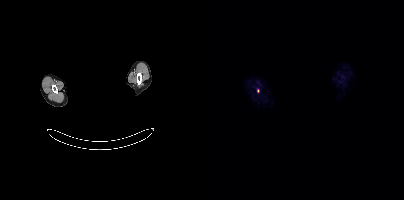
A rectangular block over the head has been blanked out for de-identification. Paired axial CT (left) and PSMA PET (right), 18F tracer. Coordinates are pixels of the whole 404×200 image, on the PET (right) panel. Small PSMA-avid focus (2 to 4 PET voxels across) near (center x, center y): (258, 90).